Technique: Paired axial CT (left) and PSMA PET (right), 18F tracer. acquired on Siemens Biograph mCT Flow 20. slice position z = -872 mm. PET matrix 200×200, 4.1 mm in-plane voxel size.
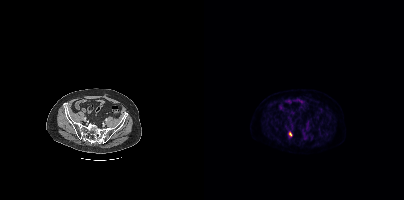
Findings: Only PSMA-avid lesion pieces thinner than 2 PET voxels on this slice (not listed).